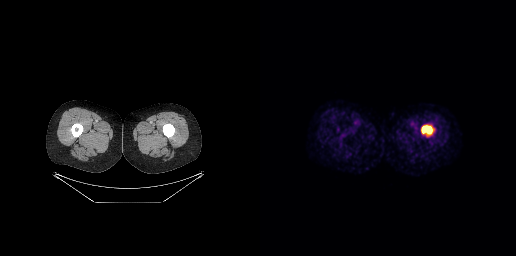
Coordinates are pixels of the whole 516×256 image, on the PET (right) panel. PSMA-avid tumor lesion bounding box (x0,y0,x1,y1): [421,125,432,134].